Left: CT. Right: PSMA PET, same axial level, 68Ga tracer. Slice 75 of 195.
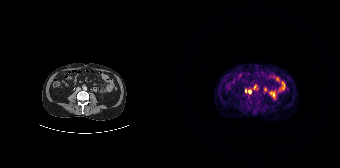
Coordinates are pixels of the whole 340×168 image, on the PET (right) panel. Small PSMA-avid foci (2 to 4 PET voxels across) near (center x, center y): (249, 91); (254, 86); (245, 90).